Left: CT. Right: PSMA PET, same axial level, 18F-PSMA tracer. Slice position z = -380 mm. PET matrix 200×200, 4.1 mm in-plane voxel size.
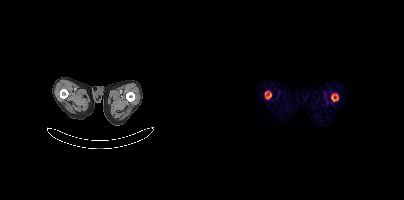
Coordinates are pixels of the whole 404×200 image, on the PET (right) panel. PSMA-avid tumor lesion bounding boxes (x0,y0,x1,y1): [331,94,338,101], [265,91,271,98].